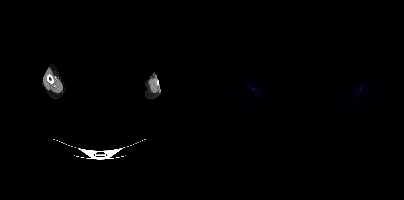
modality: PSMA PET/CT | tracer: [18F]PSMA-1007 | view: axial | deidentification: head region blacked out before release
No tumor lesions annotated on this slice.